- Two-panel axial: CT | PSMA PET, [18F]PSMA-1007 tracer
- slice position z = -653 mm
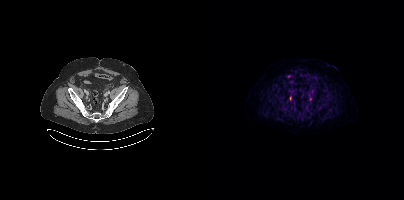
Findings: Coordinates are pixels of the whole 404×200 image, on the PET (right) panel. PSMA-avid tumor lesion bounding box (x1, y1, x2, y2): x1=309 y1=97 x2=312 y2=101. Small PSMA-avid focus (2 to 4 PET voxels across) near (center x, center y): (290, 97).